Paired axial CT (left) and PSMA PET (right), [18F]PSMA-1007 tracer. Slice position z = -78 mm.
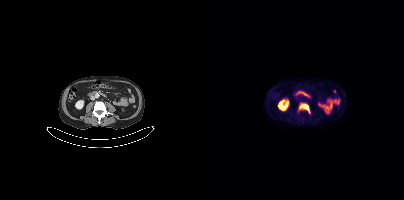
Coordinates are pixels of the whole 404×200 image, on the PET (right) panel. PSMA-avid tumor lesion bounding box (x0,y0,x1,y1): [299,103,310,113].